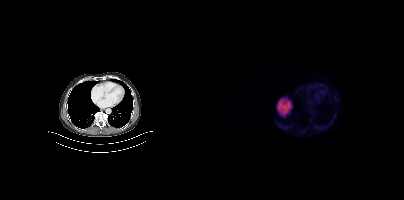
- Two-panel axial: CT | PSMA PET, 18F tracer
- slice 268 of 425
- PET matrix 200×200, 4.1 mm in-plane voxel size
Findings: Only PSMA-avid lesion pieces thinner than 2 PET voxels on this slice (not listed).